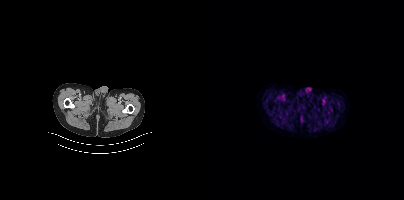
No tumor lesions annotated on this slice.
modality: PSMA PET/CT | tracer: 18F-PSMA | view: axial